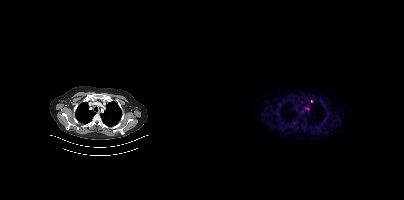
Technique: Paired axial CT (left) and PSMA PET (right), [18F]PSMA-1007 tracer. acquired on Siemens Biograph mCT Flow 20. PET matrix 200×200, 4.1 mm in-plane voxel size.
Findings: Coordinates are pixels of the whole 404×200 image, on the PET (right) panel. (showing 1 of 2 foci) Small PSMA-avid focus (2 to 4 PET voxels across) near (center x, center y): (307, 108).